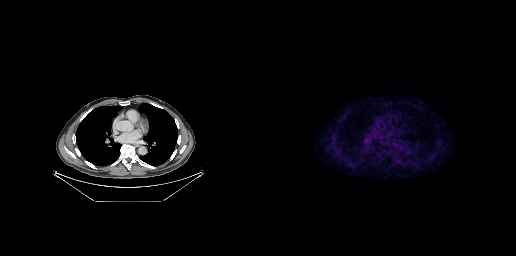
This slice has no annotated PSMA-avid lesion. Two-panel axial: CT | PSMA PET, [18F]PSMA-1007 tracer. Slice position z = -259 mm.